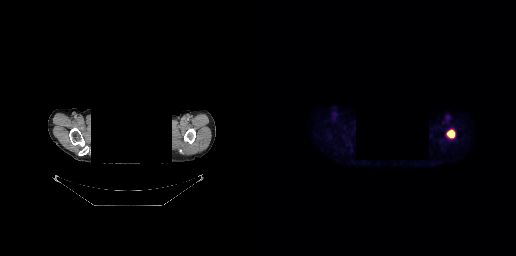
- Left: CT. Right: PSMA PET, same axial level, 18F tracer
- acquired on GE Discovery 690
- slice position z = -145 mm
- de-identified by setting a box covering the face to black before release
Findings: Coordinates are pixels of the whole 516×256 image, on the PET (right) panel. PSMA-avid tumor lesion bounding box (x1, y1, x2, y2): x1=447 y1=130 x2=454 y2=138.